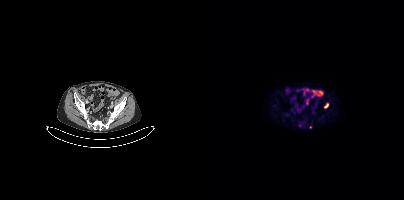
Findings: Coordinates are pixels of the whole 404×200 image, on the PET (right) panel. PSMA-avid tumor lesion bounding box (x1, y1, x2, y2): x1=324 y1=104 x2=328 y2=107. Small PSMA-avid focus (2 to 4 PET voxels across) near (center x, center y): (299, 125).
- Paired axial CT (left) and PSMA PET (right), 18F-PSMA tracer
- slice 92 of 391
- PET matrix 200×200, 4.1 mm in-plane voxel size